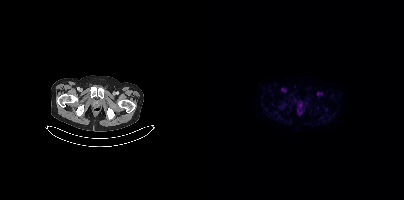
No PSMA-avid tumor lesions on this slice.